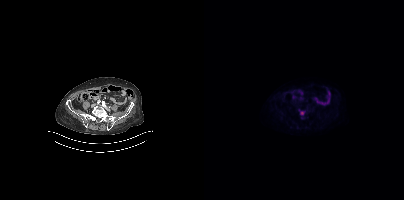
{"image_size":[404,200],"boxes_on":"pet_panel","coord_format":"x0,y0,x1,y1","lesion_bboxes":[],"small_foci_centers":[[301,112]],"modality":"PSMA PET/CT","view":"axial","tracer":"18F"}